Technique: Left: CT. Right: PSMA PET, same axial level, [18F]PSMA-1007 tracer. PET matrix 256×256, 2.7 mm in-plane voxel size.
Note: A rectangular block over the head has been blanked out for de-identification.
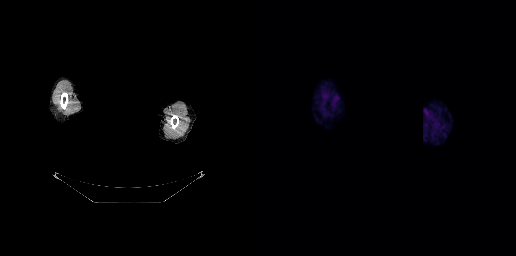
Findings: No PSMA-avid tumor lesions on this slice.